Paired axial CT (left) and PSMA PET (right), 18F-PSMA tracer. Slice position z = -642 mm.
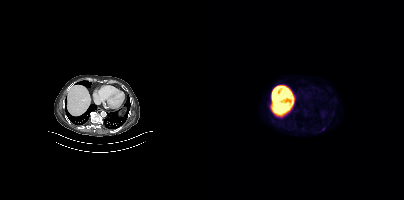
Coordinates are pixels of the whole 404×200 image, on the PET (right) panel. Small PSMA-avid focus (2 to 4 PET voxels across) near (center x, center y): (323, 128).